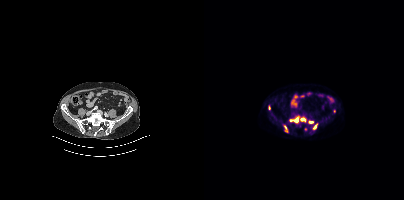
modality: PSMA PET/CT | tracer: [18F]PSMA-1007 | view: axial
Coordinates are pixels of the whole 404×200 image, on the PET (right) panel. (showing 7 of 9 foci) PSMA-avid tumor lesion bounding boxes (x0, y0)-(x1, y1): (290, 118)-(298, 122) / (313, 124)-(317, 129) / (308, 121)-(313, 123) / (301, 118)-(305, 121) / (268, 106)-(270, 110). Small PSMA-avid foci (2 to 4 PET voxels across) near (center x, center y): (285, 127) / (334, 111).